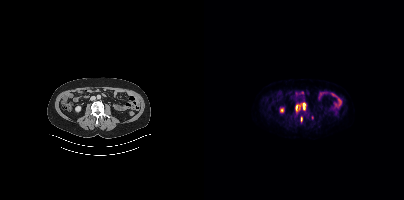
{"image_size":[404,200],"boxes_on":"pet_panel","coord_format":"x0,y0,x1,y1","partial":true,"lesion_bboxes":[[303,103,305,109],[296,105,297,109]],"modality":"PSMA PET/CT","view":"axial","tracer":"18F"}